Two-panel axial: CT | PSMA PET, 18F tracer. Acquired on Siemens Biograph mCT Flow 20. Slice 223 of 438.
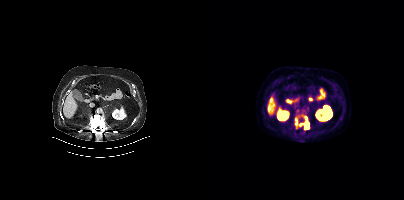
Coordinates are pixels of the whole 404×200 image, on the PET (right) panel. PSMA-avid tumor lesion bounding boxes (x0,y0,x1,y1): [298,114,307,121], [305,123,308,129], [295,119,297,125], [299,123,303,126].